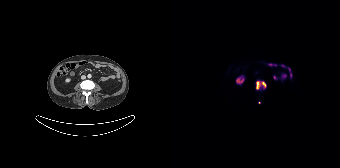
Coordinates are pixels of the whole 340×168 image, on the PET (right) panel. PSMA-avid tumor lesion bounding box (x0,y0,x1,y1): [256,80,266,89]. Small PSMA-avid focus (2 to 4 PET voxels across) near (center x, center y): (259, 102).